Two-panel axial: CT | PSMA PET, [18F]PSMA-1007 tracer. Acquired on GE Discovery 690. Slice 206 of 263.
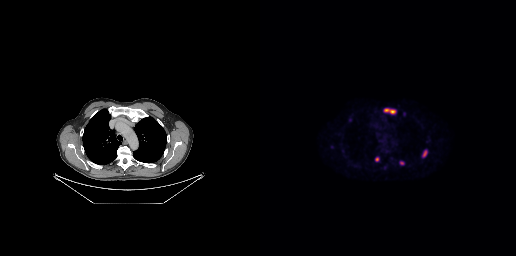
Coordinates are pixels of the whole 516×256 image, on the PET (right) panel. PSMA-avid tumor lesion bounding boxes (x0, y0)-(x1, y1): (384, 108)-(396, 114) | (422, 150)-(427, 157) | (375, 157)-(378, 161). Small PSMA-avid focus (2 to 4 PET voxels across) near (center x, center y): (401, 163).